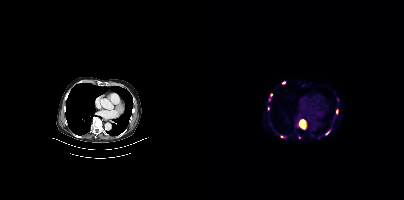
Coordinates are pixels of the whole 404×200 image, on the PET (right) panel. (showing 6 of 8 foci) PSMA-avid tumor lesion bounding boxes (x1, y1, x2, y2): x1=300 y1=120 x2=305 y2=128 | x1=325 y1=130 x2=330 y2=135 | x1=280 y1=135 x2=284 y2=137. Small PSMA-avid foci (2 to 4 PET voxels across) near (center x, center y): (336, 111) | (283, 82) | (299, 137).